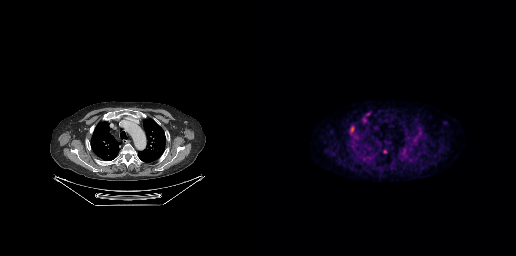
Findings: Coordinates are pixels of the whole 516×256 image, on the PET (right) panel. PSMA-avid tumor lesion bounding boxes (x0,y0,x1,y1): [350,126,354,133] [363,118,366,122]. Small PSMA-avid foci (2 to 4 PET voxels across) near (center x, center y): (384, 151) (368, 114).
Technique: Paired axial CT (left) and PSMA PET (right), 18F-PSMA tracer. acquired on GE Discovery 690. PET matrix 256×256, 2.7 mm in-plane voxel size.